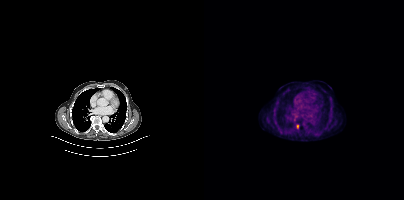
Coordinates are pixels of the whole 404×200 image, on the PET (right) panel. Small PSMA-avid focus (2 to 4 PET voxels across) near (center x, center y): (297, 126). Paired axial CT (left) and PSMA PET (right), [18F]PSMA-1007 tracer. Acquired on Siemens Biograph mCT Flow 20. Slice position z = 384 mm.